- Two-panel axial: CT | PSMA PET, 18F tracer
- slice position z = -1535 mm
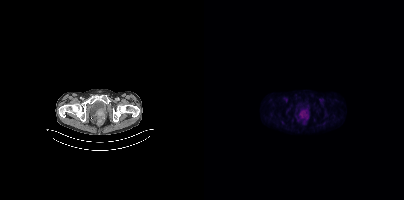
Findings: Coordinates are pixels of the whole 404×200 image, on the PET (right) panel. PSMA-avid tumor lesion bounding box (x0,y0,x1,y1): [302,112,308,118].